Paired axial CT (left) and PSMA PET (right), 18F-PSMA tracer. Acquired on Siemens Biograph mCT Flow 20. Slice 22 of 395. PET matrix 200×200, 4.1 mm in-plane voxel size.
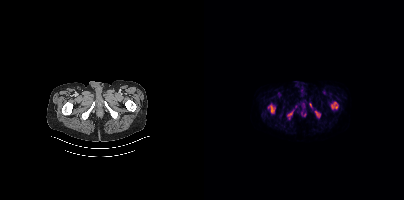
Coordinates are pixels of the whole 404×200 image, on the PET (right) panel. PSMA-avid tumor lesion bounding boxes:
| # | x0 | y0 | x1 | y1 |
|---|---|---|---|---|
| 1 | 268 | 104 | 275 | 113 |
| 2 | 287 | 105 | 297 | 119 |
| 3 | 331 | 102 | 337 | 108 |
| 4 | 315 | 111 | 320 | 117 |
| 5 | 309 | 103 | 311 | 107 |